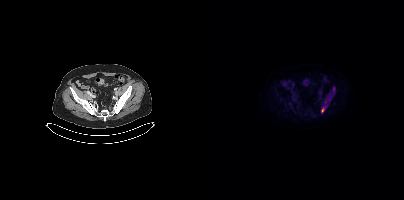
{"modality":"PSMA PET/CT","view":"axial","tracer":"18F","image_size":[404,200],"boxes_on":"pet_panel","coord_format":"x0,y0,x1,y1","lesion_bboxes":[[321,107,324,112]]}